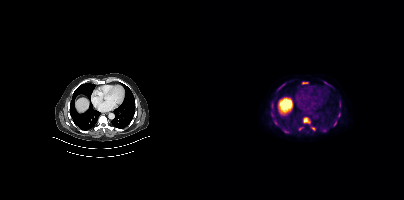
Coordinates are pixels of the whole 404×200 image, on the PET (right) panel. (showing 15 of 17 foci) PSMA-avid tumor lesion bounding boxes (x1, y1, x2, y2): x1=303 y1=117 x2=310 y2=123 | x1=273 y1=119 x2=278 y2=125 | x1=271 y1=102 x2=273 y2=108 | x1=333 y1=120 x2=336 y2=126 | x1=271 y1=111 x2=273 y2=115 | x1=277 y1=87 x2=280 y2=91 | x1=339 y1=102 x2=340 y2=107. Small PSMA-avid foci (2 to 4 PET voxels across) near (center x, center y): (324, 130) | (299, 128) | (284, 130) | (313, 128) | (331, 86) | (283, 84) | (325, 82) | (338, 116).